modality: PSMA PET/CT | tracer: [18F]PSMA-1007 | view: axial
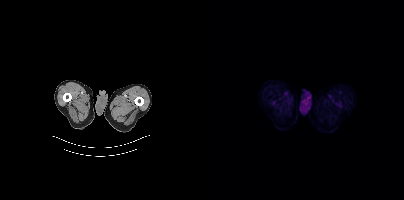
This slice has no annotated PSMA-avid lesion.